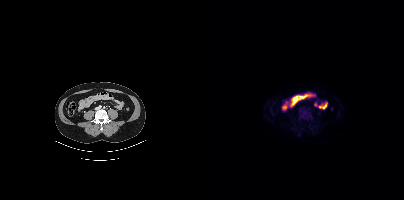
Technique: Two-panel axial: CT | PSMA PET, 18F tracer. acquired on Siemens Biograph mCT Flow 20. slice 157 of 423.
Findings: No tumor lesions annotated on this slice.